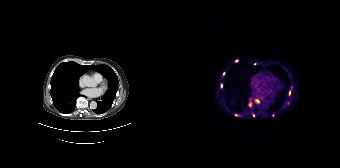
Coordinates are pixels of the whole 340×168 image, on the PET (right) panel. (showing 9 of 11 foci) Small PSMA-avid foci (2 to 4 PET voxels across) near (center x, center y): (250, 104); (221, 85); (288, 103); (236, 115); (289, 92); (255, 63); (253, 115); (236, 60); (257, 100). Two-panel axial: CT | PSMA PET, 68Ga tracer.